modality: PSMA PET/CT | tracer: [68Ga]Ga-PSMA-11 | view: axial
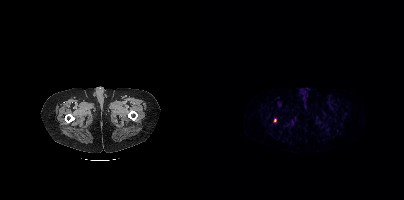
Only PSMA-avid lesion pieces thinner than 2 PET voxels on this slice (not listed).